Two-panel axial: CT | PSMA PET, 18F tracer. Acquired on Siemens Biograph mCT Flow 20. PET matrix 200×200, 4.1 mm in-plane voxel size.
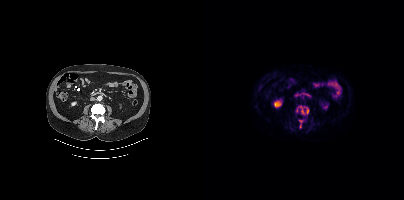
Coordinates are pixels of the whole 404×200 image, on the PET (right) panel. (showing 3 of 5 foci) PSMA-avid tumor lesion bounding boxes (x1, y1, x2, y2): x1=300 y1=106 x2=304 y2=113 | x1=306 y1=108 x2=308 y2=113. Small PSMA-avid focus (2 to 4 PET voxels across) near (center x, center y): (300, 121).